Paired axial CT (left) and PSMA PET (right), 18F-PSMA tracer. Acquired on Siemens Biograph mCT Flow 20. Slice 248 of 448. PET matrix 200×200, 4.1 mm in-plane voxel size.
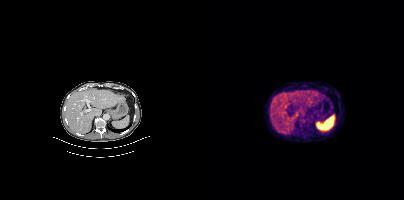
Coordinates are pixels of the whole 404×200 image, on the PET (right) panel. PSMA-avid tumor lesion bounding box (x0, y0)-(x1, y1): (298, 117)-(310, 126).